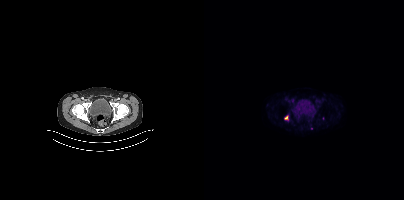
Coordinates are pixels of the whole 404×200 image, on the PET (right) panel. Small PSMA-avid foci (2 to 4 PET voxels across) near (center x, center y): (286, 117); (311, 128).